Two-panel axial: CT | PSMA PET, 18F tracer. Acquired on Siemens Biograph mCT Flow 20.
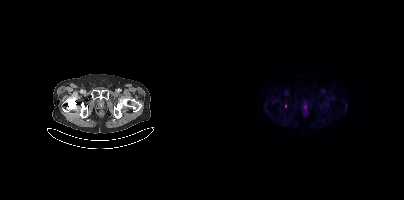
Coordinates are pixels of the whole 404×200 image, on the PET (right) panel. Small PSMA-avid focus (2 to 4 PET voxels across) near (center x, center y): (285, 106).